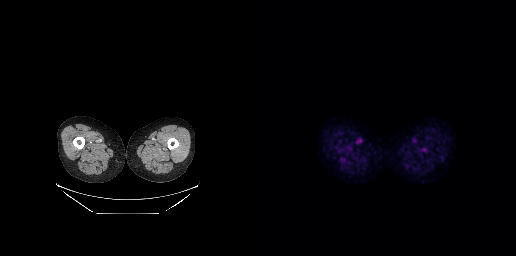
Technique: Two-panel axial: CT | PSMA PET, 18F tracer. PET matrix 256×256, 2.7 mm in-plane voxel size.
Findings: Negative for PSMA-avid disease on this slice.